modality: PSMA PET/CT | tracer: [18F]PSMA-1007 | view: axial
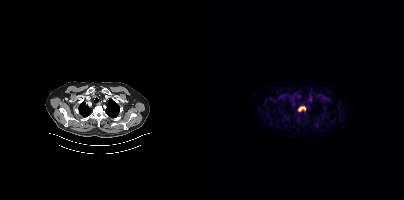
Coordinates are pixels of the whole 404×200 image, on the PET (right) panel. PSMA-avid tumor lesion bounding box (x1, y1, x2, y2): x1=298 y1=106 x2=305 y2=111.